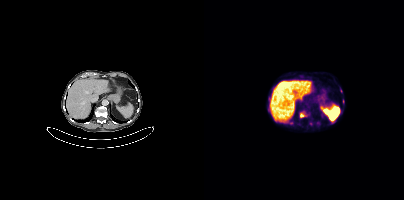
Findings: Coordinates are pixels of the whole 404×200 image, on the PET (right) panel. PSMA-avid tumor lesion bounding box (x0,y0,x1,y1): [300,112,306,117].
- Paired axial CT (left) and PSMA PET (right), 18F-PSMA tracer
- PET matrix 200×200, 4.1 mm in-plane voxel size